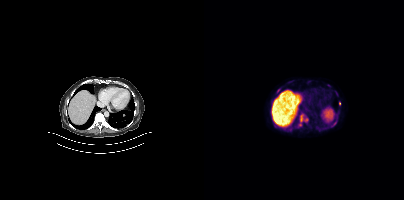
{"modality":"PSMA PET/CT","view":"axial","tracer":"18F-PSMA","image_size":[404,200],"boxes_on":"pet_panel","coord_format":"x0,y0,x1,y1","lesion_bboxes":[[298,115,303,127],[331,120,336,126],[274,125,278,127],[277,89,279,93]],"small_foci_centers":[[339,103],[306,119]]}